modality: PSMA PET/CT | tracer: [18F]PSMA-1007 | view: axial
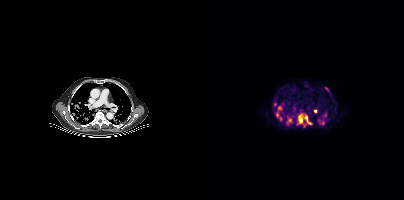
Coordinates are pixels of the whole 404×200 image, on the PET (right) panel. (showing 7 of 8 foci) PSMA-avid tumor lesion bounding boxes (x0,y0,x1,y1): [297,114,312,127], [276,106,282,120], [325,87,328,91]. Small PSMA-avid foci (2 to 4 PET voxels across) near (center x, center y): (289, 119), (315, 111), (274, 104), (322, 123).